Technique: Paired axial CT (left) and PSMA PET (right), 18F tracer. acquired on Siemens Biograph mCT Flow 20. slice 219 of 423.
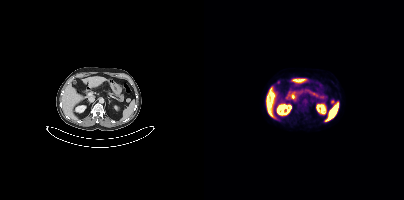
Findings: Coordinates are pixels of the whole 404×200 image, on the PET (right) panel. Small PSMA-avid focus (2 to 4 PET voxels across) near (center x, center y): (332, 101).